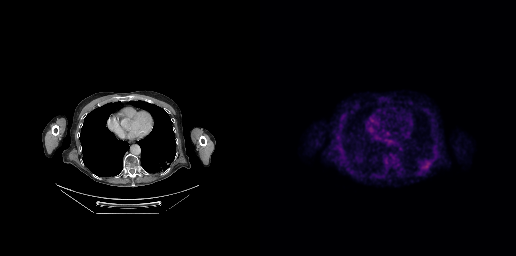
Coordinates are pixels of the whole 516×256 image, on the PET (right) panel. PSMA-avid tumor lesion bounding box (x0,y0,x1,y1): [425,163,429,167].